Technique: Two-panel axial: CT | PSMA PET, [68Ga]Ga-PSMA-11 tracer. PET matrix 200×200, 4.1 mm in-plane voxel size.
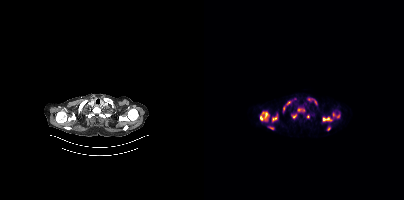
Findings: Coordinates are pixels of the whole 404×200 image, on the PET (right) panel. (showing 12 of 13 foci) PSMA-avid tumor lesion bounding boxes (x0,y0,x1,y1): [260,112,268,120], [322,117,332,121], [333,112,340,118], [298,108,304,111], [272,116,277,120], [269,127,274,129], [287,101,291,103]. Small PSMA-avid foci (2 to 4 PET voxels across) near (center x, center y): (328, 128), (308, 116), (294, 116), (315, 102), (308, 99).